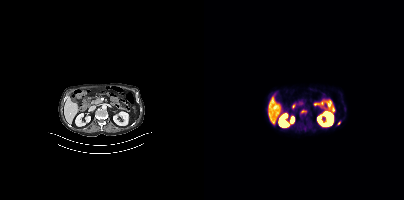
Left: CT. Right: PSMA PET, same axial level, 18F tracer. Slice 179 of 401. PET matrix 200×200, 4.1 mm in-plane voxel size. Coordinates are pixels of the whole 404×200 image, on the PET (right) panel. (showing 1 of 3 foci) Small PSMA-avid focus (2 to 4 PET voxels across) near (center x, center y): (338, 123).